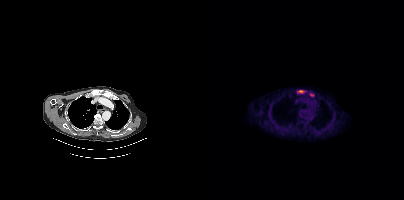
Coordinates are pixels of the whole 404×200 image, on the PET (right) panel. PSMA-avid tumor lesion bounding box (x1, y1, x2, y2): x1=298 y1=90 x2=303 y2=92. Small PSMA-avid focus (2 to 4 PET voxels across) near (center x, center y): (312, 94).